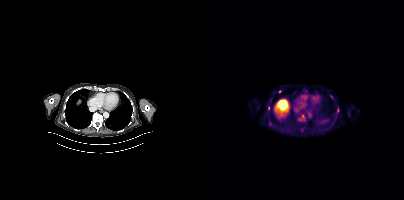
Left: CT. Right: PSMA PET, same axial level, [18F]PSMA-1007 tracer. PET matrix 200×200, 4.1 mm in-plane voxel size. Coordinates are pixels of the whole 404×200 image, on the PET (right) panel. (showing 1 of 2 foci) Small PSMA-avid focus (2 to 4 PET voxels across) near (center x, center y): (279, 91).